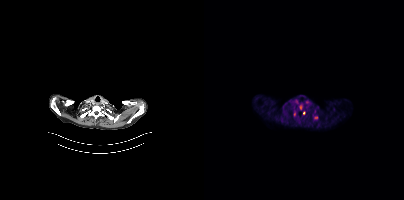
- Left: CT. Right: PSMA PET, same axial level, 18F-PSMA tracer
Findings: Coordinates are pixels of the whole 404×200 image, on the PET (right) panel. Small PSMA-avid foci (2 to 4 PET voxels across) near (center x, center y): (315, 117) (303, 113) (300, 107).